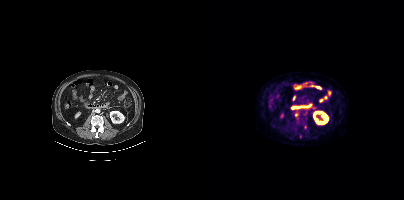
- Two-panel axial: CT | PSMA PET, 18F tracer
- slice 198 of 448
Findings: Coordinates are pixels of the whole 404×200 image, on the PET (right) panel. (showing 2 of 3 foci) Small PSMA-avid foci (2 to 4 PET voxels across) near (center x, center y): (296, 114); (300, 136).